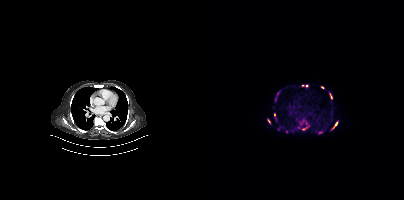
- Two-panel axial: CT | PSMA PET, 68Ga tracer
- slice position z = 804 mm
- PET matrix 200×200, 4.1 mm in-plane voxel size
Findings: Coordinates are pixels of the whole 404×200 image, on the PET (right) panel. (showing 11 of 15 foci) PSMA-avid tumor lesion bounding boxes (x1, y1, x2, y2): x1=332 y1=122 x2=337 y2=129 | x1=329 y1=93 x2=332 y2=98 | x1=267 y1=119 x2=270 y2=123 | x1=303 y1=126 x2=308 y2=129. Small PSMA-avid foci (2 to 4 PET voxels across) near (center x, center y): (301, 124) | (322, 87) | (275, 100) | (320, 132) | (306, 85) | (274, 116) | (306, 123).